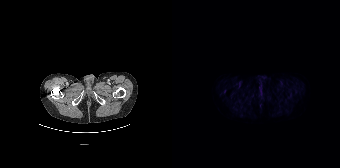
Paired axial CT (left) and PSMA PET (right), 18F tracer. Acquired on Siemens Biograph 64-4R TruePoint. Slice position z = -1253 mm. No tumor lesions annotated on this slice.